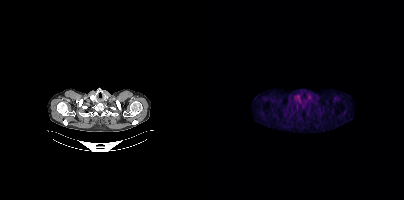
{"image_size":[404,200],"boxes_on":"pet_panel","coord_format":"x0,y0,x1,y1","psma_avid_lesions":false,"modality":"PSMA PET/CT","view":"axial","tracer":"[18F]PSMA-1007"}